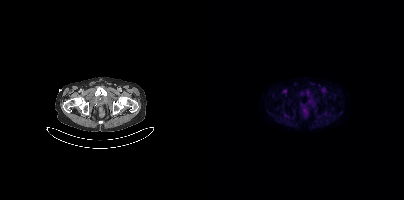
Findings: No tumor lesions annotated on this slice.
Technique: Left: CT. Right: PSMA PET, same axial level, 18F-PSMA tracer. slice 58 of 401.